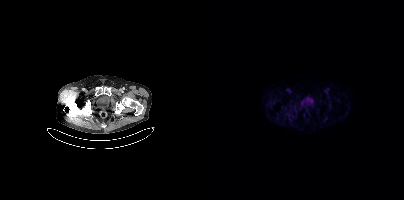
modality: PSMA PET/CT | tracer: 18F-PSMA | view: axial | PET matrix: 200×200
No PSMA-avid tumor lesions on this slice.